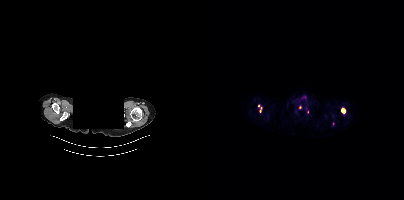
Two-panel axial: CT | PSMA PET, [18F]PSMA-1007 tracer. PET matrix 200×200, 4.1 mm in-plane voxel size. De-identified by setting a box covering the face to black before release.
Coordinates are pixels of the whole 404×200 image, on the PET (right) panel. PSMA-avid tumor lesion bounding boxes (partial; 2 more foci not listed):
| # | x0 | y0 | x1 | y1 |
|---|---|---|---|---|
| 1 | 341 | 107 | 345 | 113 |
| 2 | 258 | 104 | 262 | 112 |
Small PSMA-avid focus (2 to 4 PET voxels across) near (center x, center y): (300, 107).